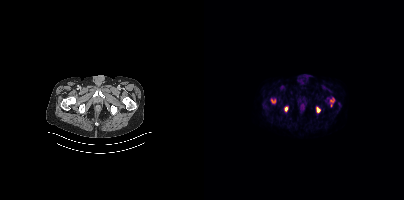
Two-panel axial: CT | PSMA PET, 18F-PSMA tracer. Slice 64 of 429. PET matrix 200×200, 4.1 mm in-plane voxel size. Coordinates are pixels of the whole 404×200 image, on the PET (right) panel. (showing 4 of 5 foci) PSMA-avid tumor lesion bounding boxes (x0, y0)-(x1, y1): (271, 99)-(275, 103) | (316, 107)-(320, 112) | (330, 98)-(334, 102) | (285, 107)-(287, 111).